Two-panel axial: CT | PSMA PET, 68Ga-PSMA tracer. Slice 217 of 263. PET matrix 256×256, 2.7 mm in-plane voxel size.
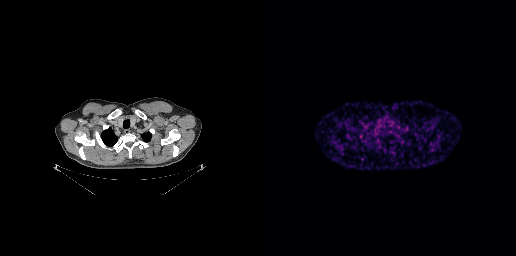
This slice has no annotated PSMA-avid lesion.